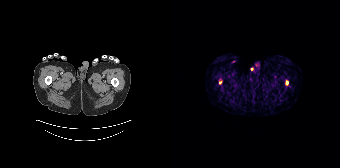
modality: PSMA PET/CT | tracer: 68Ga | view: axial
Coordinates are pixels of the whole 340×168 image, on the PET (right) panel. Small PSMA-avid foci (2 to 4 PET voxels across) near (center x, center y): (287, 82); (220, 82).